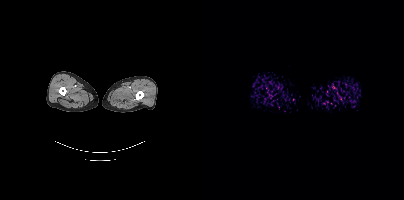
Technique: Left: CT. Right: PSMA PET, same axial level, [18F]PSMA-1007 tracer. acquired on Siemens Biograph mCT Flow 20. slice 1 of 448. PET matrix 200×200, 4.1 mm in-plane voxel size.
Findings: No PSMA-avid tumor lesions on this slice.